modality: PSMA PET/CT | tracer: 18F | view: axial | PET matrix: 200×200
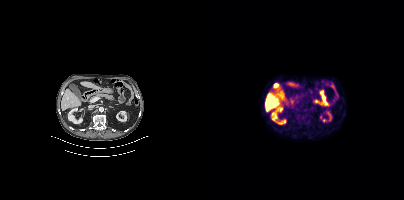
This slice has no annotated PSMA-avid lesion.